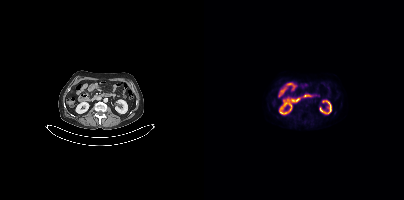
{"modality":"PSMA PET/CT","view":"axial","tracer":"18F-PSMA","image_size":[404,200],"boxes_on":"pet_panel","coord_format":"x0,y0,x1,y1","psma_avid_lesions":false}